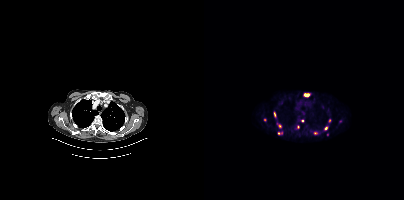
Left: CT. Right: PSMA PET, same axial level, 68Ga-PSMA tracer. Acquired on Siemens Biograph mCT Flow 20. Slice 309 of 409. PET matrix 200×200, 4.1 mm in-plane voxel size.
Coordinates are pixels of the whole 404×200 image, on the PET (right) panel. PSMA-avid tumor lesion bounding boxes (partial; 1 more focus not listed):
| # | x0 | y0 | x1 | y1 |
|---|---|---|---|---|
| 1 | 304 | 94 | 308 | 96 |
| 2 | 274 | 112 | 275 | 116 |
Small PSMA-avid foci (2 to 4 PET voxels across) near (center x, center y): (280, 126); (329, 120); (326, 128); (315, 133); (302, 120); (298, 127); (278, 133); (264, 119).